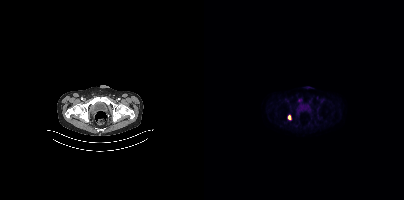
Coordinates are pixels of the whole 404×200 image, on the PET (right) panel. PSMA-avid tumor lesion bounding box (x0,y0,x1,y1): [288,115,291,119].
modality: PSMA PET/CT | tracer: [18F]PSMA-1007 | view: axial | PET matrix: 200×200